Paired axial CT (left) and PSMA PET (right), 18F tracer. Acquired on Siemens Biograph mCT Flow 20. Slice 49 of 381. PET matrix 200×200, 4.1 mm in-plane voxel size.
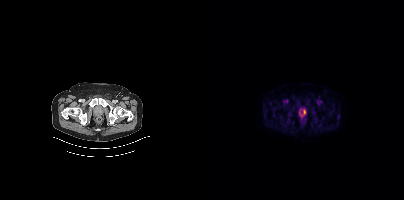
This slice has no annotated PSMA-avid lesion.